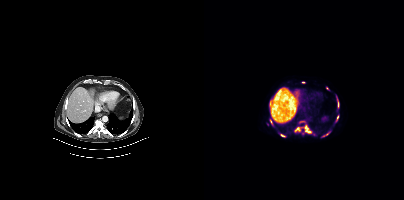
Two-panel axial: CT | PSMA PET, 18F-PSMA tracer.
Coordinates are pixels of the whole 404×200 image, on the PET (right) panel. PSMA-avid tumor lesion bounding boxes (partial; 5 more foci not listed):
| # | x0 | y0 | x1 | y1 |
|---|---|---|---|---|
| 1 | 305 | 125 | 311 | 132 |
| 2 | 295 | 127 | 300 | 131 |
Small PSMA-avid foci (2 to 4 PET voxels across) near (center x, center y): (282, 135); (337, 117); (326, 134).